modality: PSMA PET/CT | tracer: [18F]PSMA-1007 | view: axial
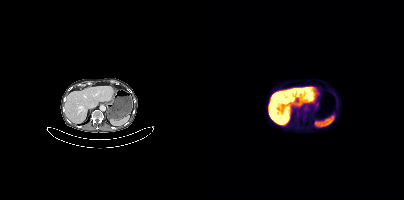
This slice has no annotated PSMA-avid lesion.